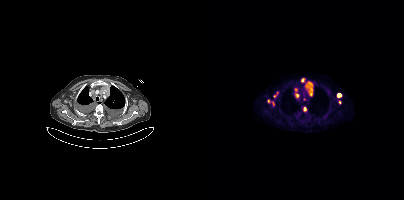
Coordinates are pixels of the whole 404×200 image, on the PET (right) panel. PSMA-avid tumor lesion bounding boxes (partial; 1 more focus not listed):
| # | x0 | y0 | x1 | y1 |
|---|---|---|---|---|
| 1 | 305 | 83 | 312 | 96 |
| 2 | 267 | 99 | 274 | 106 |
| 3 | 337 | 93 | 341 | 97 |
| 4 | 295 | 93 | 299 | 97 |
| 5 | 303 | 107 | 306 | 111 |
| 6 | 301 | 78 | 304 | 82 |
Small PSMA-avid foci (2 to 4 PET voxels across) near (center x, center y): (274, 96); (340, 102); (296, 89); (277, 92).
Left: CT. Right: PSMA PET, same axial level, 18F-PSMA tracer. PET matrix 200×200, 4.1 mm in-plane voxel size.